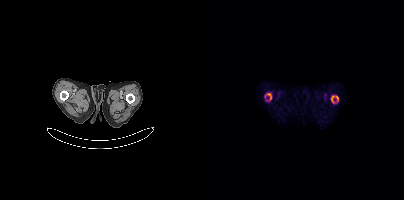
{"modality":"PSMA PET/CT","view":"axial","tracer":"18F-PSMA","image_size":[404,200],"boxes_on":"pet_panel","coord_format":"x0,y0,x1,y1","partial":true,"lesion_bboxes":[[331,95,338,102],[267,93,271,99]]}